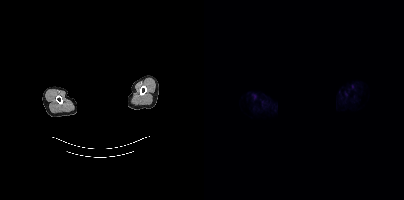
No PSMA-avid tumor lesions on this slice. Paired axial CT (left) and PSMA PET (right), 68Ga-PSMA tracer. The face region was removed for patient privacy by blanking a rectangle over the head.